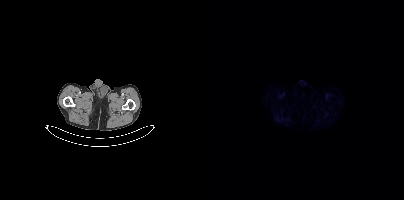
No tumor lesions annotated on this slice.